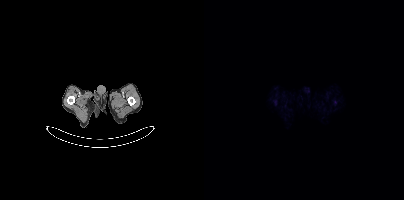
Technique: Two-panel axial: CT | PSMA PET, 18F-PSMA tracer. acquired on Siemens Biograph mCT Flow 20.
Findings: Negative for PSMA-avid disease on this slice.